Any black rectangle over the head is a privacy mask, not anatomy. Left: CT. Right: PSMA PET, same axial level, 18F tracer. Slice 386 of 427.
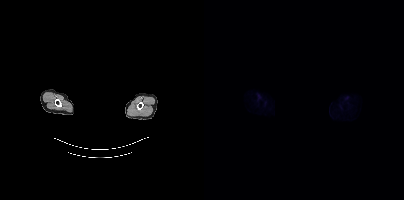
No tumor lesions annotated on this slice.